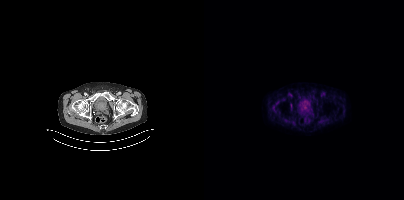
modality: PSMA PET/CT | tracer: 18F | view: axial
Coordinates are pixels of the whole 404×200 image, on the PET (right) panel. PSMA-avid tumor lesion bounding box (x0,y0,x1,y1): [290,104,292,109].